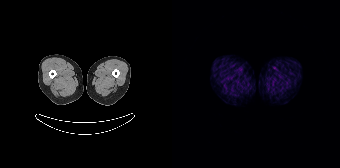
Findings: No PSMA-avid tumor lesions on this slice.
- Left: CT. Right: PSMA PET, same axial level, 68Ga tracer
- acquired on Siemens Biograph 64-4R TruePoint
- slice 18 of 195
- PET matrix 168×168, 4.1 mm in-plane voxel size